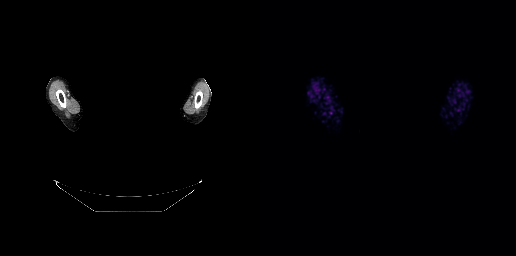
- Two-panel axial: CT | PSMA PET, 68Ga-PSMA tracer
- PET matrix 256×256, 2.7 mm in-plane voxel size
- a rectangle over the head was blacked out to remove identifiable facial features
Findings: No PSMA-avid tumor lesions on this slice.